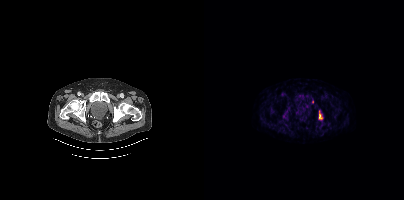
Coordinates are pixels of the whole 404×200 image, on the PET (right) panel. PSMA-avid tumor lesion bounding box (x0,y0,x1,y1): [319,110,322,119]. Small PSMA-avid focus (2 to 4 PET voxels across) near (center x, center y): (312, 101).